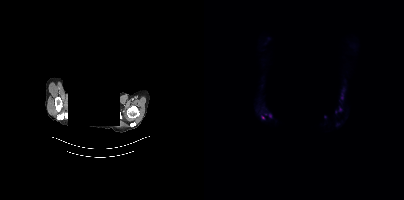
Technique: Left: CT. Right: PSMA PET, same axial level, 18F-PSMA tracer. acquired on Siemens Biograph mCT Flow 20. PET matrix 200×200, 4.1 mm in-plane voxel size.
Note: De-identified by setting a box covering the face to black before release.
Findings: Coordinates are pixels of the whole 404×200 image, on the PET (right) panel. (showing 3 of 4 foci) PSMA-avid tumor lesion bounding box (x1, y1, x2, y2): x1=261 y1=115 x2=264 y2=119. Small PSMA-avid foci (2 to 4 PET voxels across) near (center x, center y): (270, 115); (265, 114).